Left: CT. Right: PSMA PET, same axial level, 18F tracer. Acquired on Siemens Biograph mCT Flow 20. Slice 14 of 401.
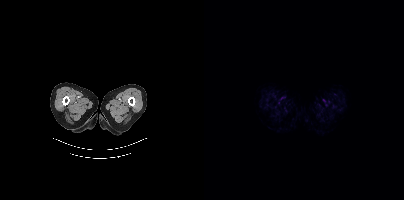
This slice has no annotated PSMA-avid lesion.